- Two-panel axial: CT | PSMA PET, 18F-PSMA tracer
- acquired on Siemens Biograph mCT Flow 20
- slice position z = -950 mm
- face de-identified by blanking a block of the head
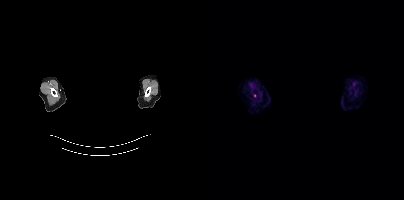
Findings: Coordinates are pixels of the whole 404×200 image, on the PET (right) panel. Small PSMA-avid focus (2 to 4 PET voxels across) near (center x, center y): (254, 95).